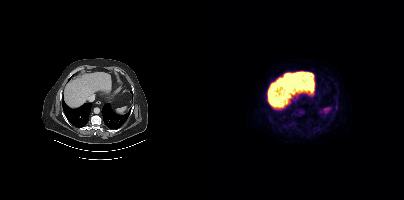
Findings: Coordinates are pixels of the whole 404×200 image, on the PET (right) panel. Small PSMA-avid focus (2 to 4 PET voxels across) near (center x, center y): (336, 107).
- Left: CT. Right: PSMA PET, same axial level, [18F]PSMA-1007 tracer
- slice position z = -1105 mm